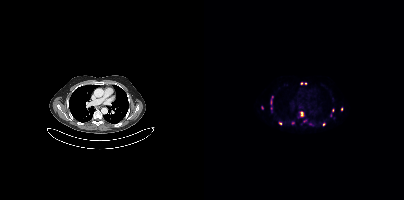
Coordinates are pixels of the whole 404×200 image, on the PET (right) panel. (showing 11 of 14 foci) PSMA-avid tumor lesion bounding boxes (x0,y0,x1,y1): [301,112,303,116]; [271,97,273,103]. Small PSMA-avid foci (2 to 4 PET voxels across) near (center x, center y): (324, 124); (341, 109); (304, 121); (332, 110); (305, 83); (262, 107); (292, 122); (301, 83); (278, 121).